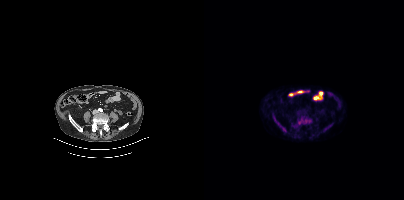
{"modality":"PSMA PET/CT","view":"axial","tracer":"18F-PSMA","image_size":[404,200],"boxes_on":"pet_panel","coord_format":"x0,y0,x1,y1","lesion_bboxes":[[300,116,308,124],[274,119,286,132]]}